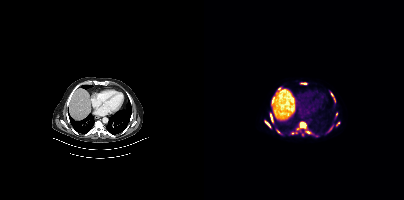
Paired axial CT (left) and PSMA PET (right), 18F-PSMA tracer. PET matrix 200×200, 4.1 mm in-plane voxel size.
Coordinates are pixels of the whole 404×200 image, on the PET (right) panel. PSMA-avid tumor lesion bounding boxes (partial; 2 more foci not listed):
| # | x0 | y0 | x1 | y1 |
|---|---|---|---|---|
| 1 | 300 | 122 | 306 | 128 |
| 2 | 265 | 121 | 270 | 127 |
| 3 | 270 | 114 | 272 | 121 |
| 4 | 272 | 102 | 273 | 106 |
Small PSMA-avid foci (2 to 4 PET voxels across) near (center x, center y): (337, 123); (307, 132); (304, 83); (331, 94); (336, 114); (277, 131); (278, 88); (297, 128).